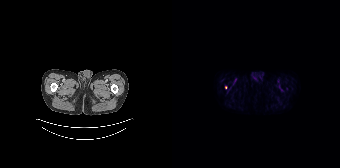
Coordinates are pixels of the whole 340×168 image, on the PET (right) panel. Small PSMA-avid focus (2 to 4 PET voxels across) near (center x, center y): (225, 87). Left: CT. Right: PSMA PET, same axial level, 18F tracer. Acquired on Siemens Biograph 64-4R TruePoint.